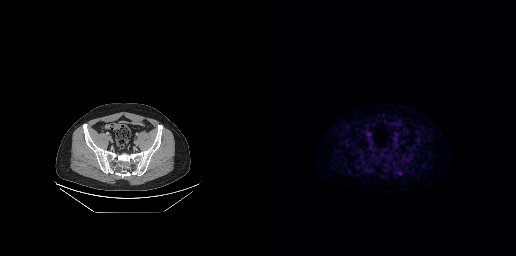
{"modality":"PSMA PET/CT","view":"axial","tracer":"[18F]PSMA-1007","image_size":[516,256],"boxes_on":"pet_panel","coord_format":"x0,y0,x1,y1","lesion_bboxes":[],"small_foci_centers":[[399,172]]}